Technique: Paired axial CT (left) and PSMA PET (right), 18F tracer. slice position z = -181 mm. PET matrix 256×256, 2.7 mm in-plane voxel size.
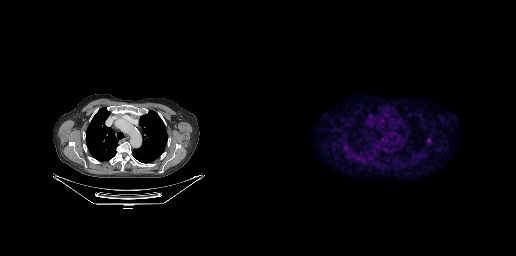
Findings: Coordinates are pixels of the whole 516×256 image, on the PET (right) panel. PSMA-avid tumor lesion bounding box (x0, y0)-(x1, y1): (427, 138)-(430, 143).